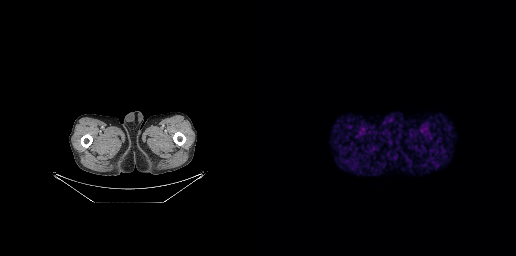
No PSMA-avid tumor lesions on this slice.